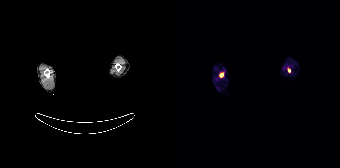
- an anonymization step blacked out a rectangle over the head in this scan
- Left: CT. Right: PSMA PET, same axial level, [68Ga]Ga-PSMA-11 tracer
- acquired on Siemens Biograph 64-4R TruePoint
- slice position z = -624 mm
Findings: Coordinates are pixels of the whole 340×168 image, on the PET (right) panel. Small PSMA-avid foci (2 to 4 PET voxels across) near (center x, center y): (221, 74) | (289, 70).